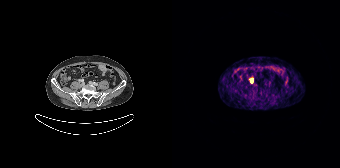
modality: PSMA PET/CT | tracer: 68Ga-PSMA | view: axial
Coordinates are pixels of the whole 340×168 image, on the PET (right) panel. Small PSMA-avid focus (2 to 4 PET voxels across) near (center x, center y): (251, 80).